Technique: Paired axial CT (left) and PSMA PET (right), 18F-PSMA tracer. PET matrix 256×256, 2.7 mm in-plane voxel size.
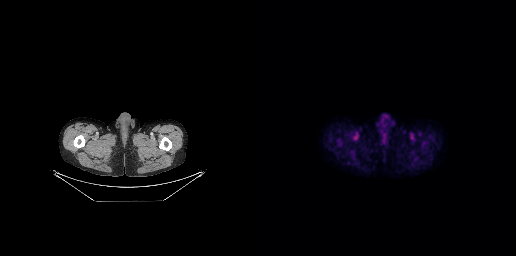
Findings: No tumor lesions annotated on this slice.